Technique: Paired axial CT (left) and PSMA PET (right), 68Ga tracer. PET matrix 256×256, 2.7 mm in-plane voxel size.
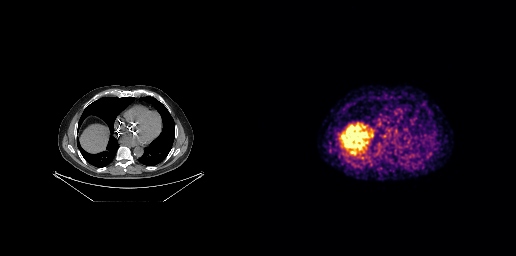
Findings: This slice has no annotated PSMA-avid lesion.